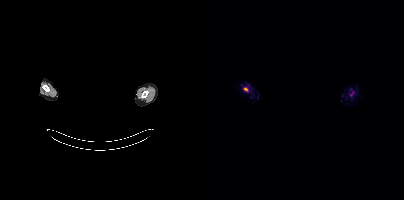
{"modality":"PSMA PET/CT","view":"axial","tracer":"18F","image_size":[404,200],"boxes_on":"pet_panel","coord_format":"x0,y0,x1,y1","lesion_bboxes":[],"small_foci_centers":[[245,89]],"redaction":"face masked with black rectangle"}